Paired axial CT (left) and PSMA PET (right), [18F]PSMA-1007 tracer. PET matrix 200×200, 4.1 mm in-plane voxel size.
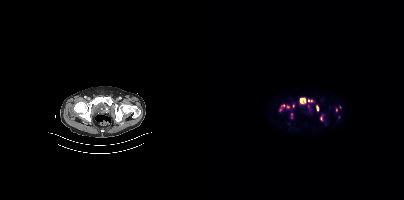
Coordinates are pixels of the whole 404×200 image, on the PET (right) panel. (showing 8 of 12 foci) PSMA-avid tumor lesion bounding boxes (x1, y1, x2, y2): x1=300 y1=98 x2=305 y2=103 / x1=280 y1=104 x2=284 y2=111 / x1=317 y1=106 x2=318 y2=110. Small PSMA-avid foci (2 to 4 PET voxels across) near (center x, center y): (287, 106) / (336, 109) / (291, 114) / (308, 100) / (311, 100).